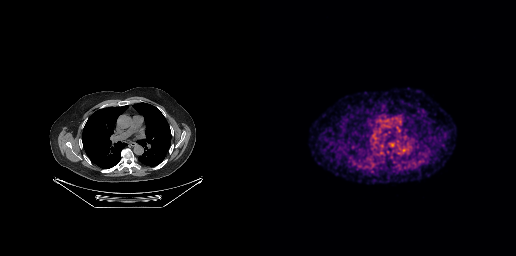
Technique: Two-panel axial: CT | PSMA PET, [68Ga]Ga-PSMA-11 tracer. acquired on GE Discovery 690. slice position z = -397 mm.
Findings: This slice has no annotated PSMA-avid lesion.